Left: CT. Right: PSMA PET, same axial level, [68Ga]Ga-PSMA-11 tracer. Slice 100 of 373. PET matrix 200×200, 4.1 mm in-plane voxel size.
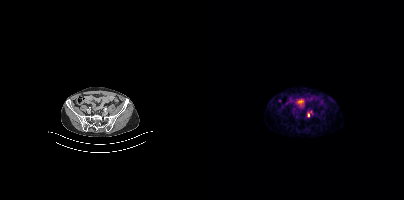
Coordinates are pixels of the whole 404×200 image, on the PET (right) panel. Small PSMA-avid focus (2 to 4 PET voxels across) near (center x, center y): (308, 114).